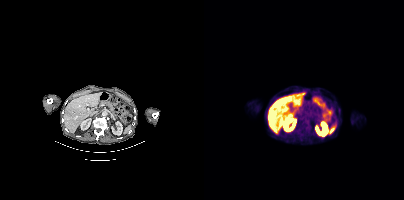
modality: PSMA PET/CT | tracer: [18F]PSMA-1007 | view: axial
Only PSMA-avid lesion pieces thinner than 2 PET voxels on this slice (not listed).